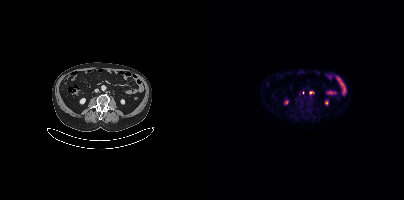
Findings: Negative for PSMA-avid disease on this slice.
- Left: CT. Right: PSMA PET, same axial level, 18F-PSMA tracer
- slice position z = -727 mm